Left: CT. Right: PSMA PET, same axial level, [18F]PSMA-1007 tracer. Acquired on Siemens Biograph mCT Flow 20. Slice 134 of 429.
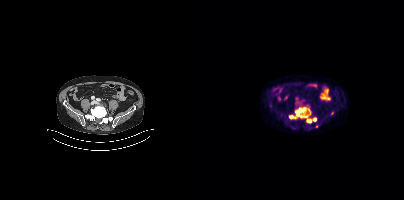
Coordinates are pixels of the whole 404×200 image, on the PET (right) panel. PSMA-avid tumor lesion bounding boxes (partial; 2 more foci not listed):
| # | x0 | y0 | x1 | y1 |
|---|---|---|---|---|
| 1 | 296 | 107 | 307 | 117 |
| 2 | 307 | 118 | 317 | 123 |
| 3 | 289 | 115 | 295 | 118 |
Small PSMA-avid foci (2 to 4 PET voxels across) near (center x, center y): (316, 126); (308, 109).